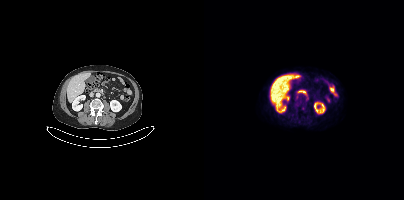
Technique: Left: CT. Right: PSMA PET, same axial level, 18F-PSMA tracer. acquired on Siemens Biograph mCT Flow 20.
Findings: Only PSMA-avid lesion pieces thinner than 2 PET voxels on this slice (not listed).